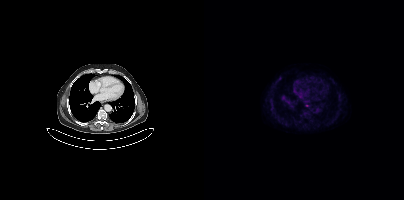
Coordinates are pixels of the whole 404×200 image, on the PET (right) panel. Small PSMA-avid focus (2 to 4 PET voxels across) near (center x, center y): (306, 105).